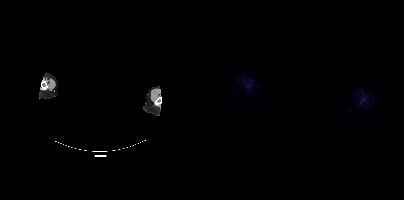
Technique: Left: CT. Right: PSMA PET, same axial level, [18F]PSMA-1007 tracer. PET matrix 200×200, 4.1 mm in-plane voxel size.
Note: The head region is masked for de-identification.
Findings: Negative for PSMA-avid disease on this slice.